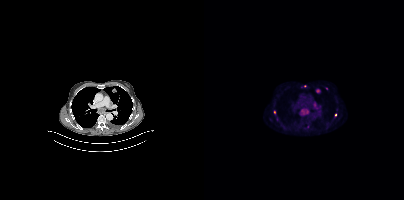
Findings: Coordinates are pixels of the whole 404×200 image, on the PET (right) panel. (showing 6 of 7 foci) PSMA-avid tumor lesion bounding boxes (x0,y0,x1,y1): [300,108,309,115], [313,102,318,108]. Small PSMA-avid foci (2 to 4 PET voxels across) near (center x, center y): (317, 90), (335, 115), (274, 111), (326, 88).
Technique: Paired axial CT (left) and PSMA PET (right), [18F]PSMA-1007 tracer. slice position z = 394 mm. PET matrix 200×200, 4.1 mm in-plane voxel size.